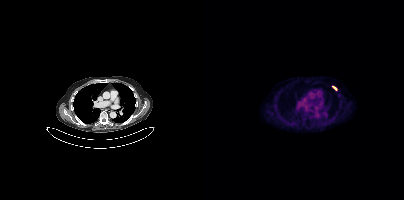
Technique: Left: CT. Right: PSMA PET, same axial level, [18F]PSMA-1007 tracer. slice position z = -1256 mm.
Findings: Coordinates are pixels of the whole 404×200 image, on the PET (right) panel. PSMA-avid tumor lesion bounding box (x1, y1, x2, y2): x1=333 y1=86 x2=336 y2=90.